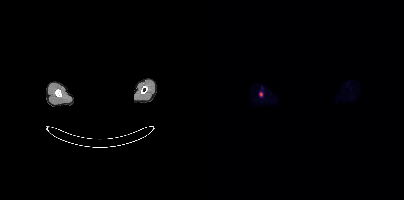
redaction: head region blanked (face removed) | modality: PSMA PET/CT | tracer: 18F | view: axial | PET matrix: 200×200
Coordinates are pixels of the whole 404×200 image, on the PET (right) panel. PSMA-avid tumor lesion bounding box (x1, y1, x2, y2): x1=259 y1=92 x2=263 y2=96.